- Two-panel axial: CT | PSMA PET, [18F]PSMA-1007 tracer
- acquired on Siemens Biograph mCT Flow 20
- an anonymization step blacked out a rectangle over the head in this scan
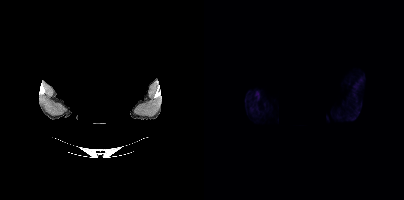
Findings: This slice has no annotated PSMA-avid lesion.